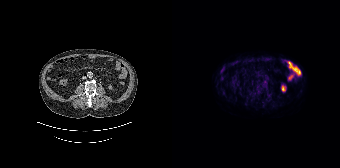
Coordinates are pixels of the whole 340×168 image, on the PET (right) panel. Small PSMA-avid focus (2 to 4 PET voxels across) near (center x, center y): (265, 81). Two-panel axial: CT | PSMA PET, [18F]PSMA-1007 tracer.